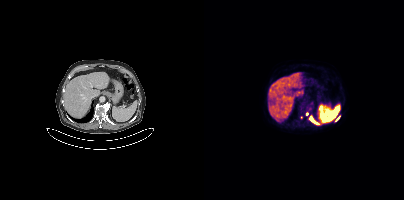
Coordinates are pixels of the whole 404×200 image, on the PET (right) panel. PSMA-avid tumor lesion bounding box (x1, y1, x2, y2): x1=310 y1=116 x2=317 y2=123. Small PSMA-avid foci (2 to 4 PET voxels across) near (center x, center y): (337, 118); (306, 113); (301, 117).